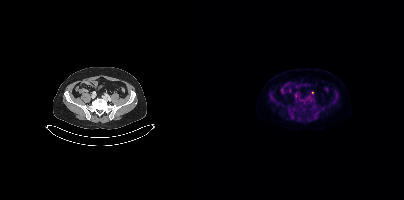
modality: PSMA PET/CT | tracer: 18F-PSMA | view: axial | PET matrix: 200×200
Coordinates are pixels of the whole 404×200 image, on the PET (right) panel. Small PSMA-avid focus (2 to 4 PET voxels across) near (center x, center y): (312, 92).